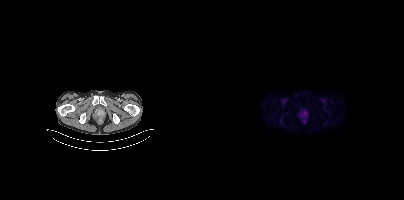
Coordinates are pixels of the whole 404×200 image, on the PET (right) panel. Small PSMA-avid foci (2 to 4 PET voxels across) near (center x, center y): (304, 121); (304, 113).